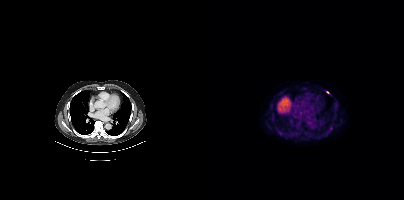
Left: CT. Right: PSMA PET, same axial level, [18F]PSMA-1007 tracer. Acquired on Siemens Biograph mCT Flow 20. Slice 283 of 417. Coordinates are pixels of the whole 404×200 image, on the PET (right) panel. Small PSMA-avid foci (2 to 4 PET voxels across) near (center x, center y): (327, 92) (280, 132) (330, 128).